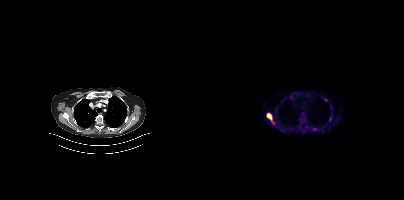
{"modality":"PSMA PET/CT","view":"axial","tracer":"18F","image_size":[404,200],"boxes_on":"pet_panel","coord_format":"x0,y0,x1,y1","partial":true,"lesion_bboxes":[[267,113,272,121],[312,127,317,130]],"small_foci_centers":[[330,119],[304,118],[303,113]]}